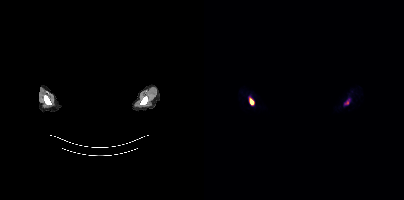
The head region is masked for de-identification. Two-panel axial: CT | PSMA PET, 68Ga-PSMA tracer.
Coordinates are pixels of the whole 404×200 image, on the PET (right) panel. PSMA-avid tumor lesion bounding boxes:
| # | x0 | y0 | x1 | y1 |
|---|---|---|---|---|
| 1 | 249 | 97 | 254 | 104 |
Small PSMA-avid foci (2 to 4 PET voxels across) near (center x, center y): (346, 102); (349, 98).